modality: PSMA PET/CT | tracer: 68Ga-PSMA | view: axial | PET matrix: 168×168
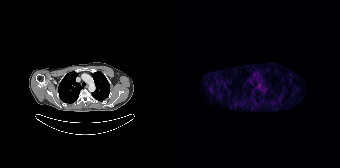
This slice has no annotated PSMA-avid lesion.